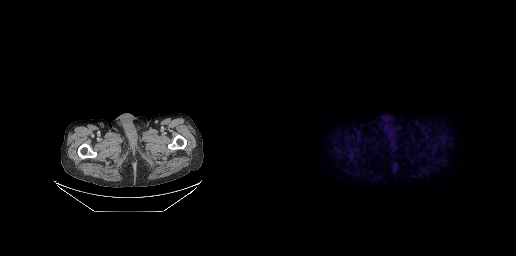
Findings: No PSMA-avid tumor lesions on this slice.
- Left: CT. Right: PSMA PET, same axial level, 18F tracer
- PET matrix 256×256, 2.7 mm in-plane voxel size